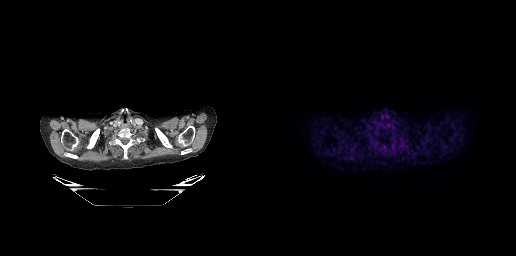
{"image_size":[516,256],"boxes_on":"pet_panel","coord_format":"x0,y0,x1,y1","psma_avid_lesions":false,"modality":"PSMA PET/CT","view":"axial","tracer":"18F"}